Technique: Paired axial CT (left) and PSMA PET (right), [68Ga]Ga-PSMA-11 tracer. acquired on Siemens Biograph 64-4R TruePoint.
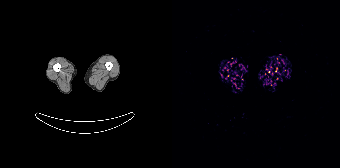
Findings: No tumor lesions annotated on this slice.